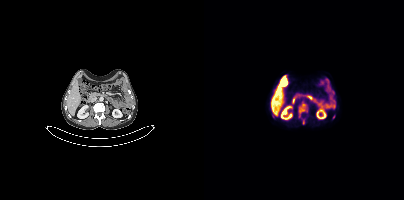
Coordinates are pixels of the whole 404×200 image, on the PET (right) panel. PSMA-avid tumor lesion bounding boxes:
| # | x0 | y0 | x1 | y1 |
|---|---|---|---|---|
| 1 | 298 | 101 | 307 | 117 |
Paired axial CT (left) and PSMA PET (right), 18F-PSMA tracer. Slice position z = -1260 mm.